Two-panel axial: CT | PSMA PET, 18F-PSMA tracer. Acquired on Siemens Biograph mCT Flow 20. PET matrix 200×200, 4.1 mm in-plane voxel size.
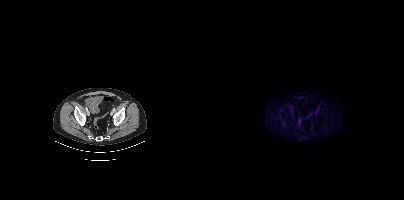
No PSMA-avid tumor lesions on this slice.